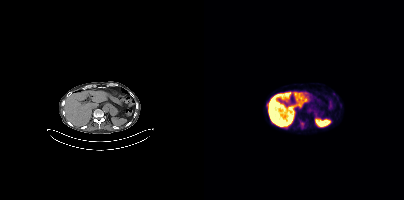
Technique: Left: CT. Right: PSMA PET, same axial level, [18F]PSMA-1007 tracer. acquired on Siemens Biograph mCT Flow 20. slice 210 of 385. PET matrix 200×200, 4.1 mm in-plane voxel size.
Findings: Coordinates are pixels of the whole 404×200 image, on the PET (right) panel. (showing 1 of 2 foci) Small PSMA-avid focus (2 to 4 PET voxels across) near (center x, center y): (266, 105).